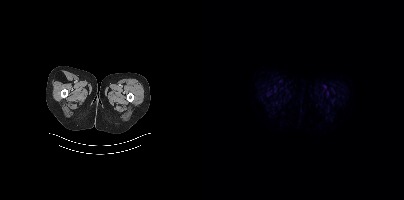
Two-panel axial: CT | PSMA PET, [18F]PSMA-1007 tracer. Acquired on Siemens Biograph mCT Flow 20. Slice 22 of 413. No tumor lesions annotated on this slice.